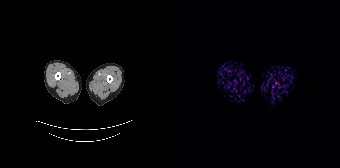
No PSMA-avid tumor lesions on this slice. Two-panel axial: CT | PSMA PET, 68Ga tracer. Acquired on Siemens Biograph 64-4R TruePoint. Slice position z = -1524 mm.